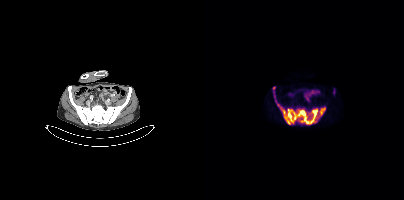
Coordinates are pixels of the whole 404×200 image, on the PET (right) panel. PSMA-avid tumor lesion bounding boxes (partial; 1 more focus not listed):
| # | x0 | y0 | x1 | y1 |
|---|---|---|---|---|
| 1 | 273 | 87 | 325 | 124 |
Paired axial CT (left) and PSMA PET (right), [18F]PSMA-1007 tracer. Slice 113 of 409.